Paired axial CT (left) and PSMA PET (right), [18F]PSMA-1007 tracer. PET matrix 200×200, 4.1 mm in-plane voxel size.
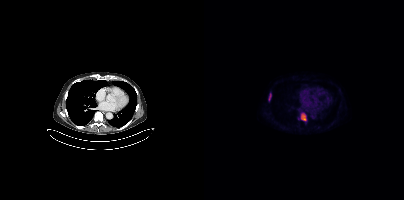
Coordinates are pixels of the whole 404×200 image, on the PET (right) panel. PSMA-avid tumor lesion bounding boxes:
| # | x0 | y0 | x1 | y1 |
|---|---|---|---|---|
| 1 | 300 | 112 | 306 | 121 |
| 2 | 268 | 93 | 271 | 100 |